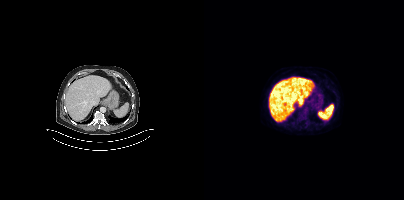
Left: CT. Right: PSMA PET, same axial level, 18F tracer. No tumor lesions annotated on this slice.